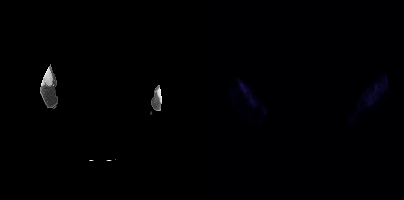
{"image_size":[404,200],"boxes_on":"pet_panel","coord_format":"x0,y0,x1,y1","psma_avid_lesions":false,"modality":"PSMA PET/CT","view":"axial","tracer":"18F-PSMA","redaction":"head region blanked (face removed)"}